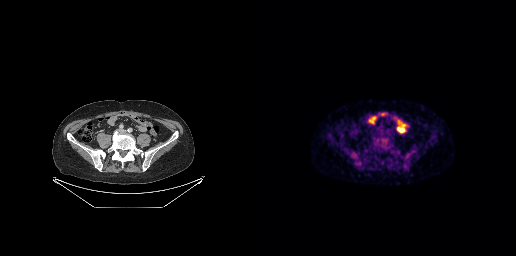
{"modality":"PSMA PET/CT","view":"axial","tracer":"[18F]PSMA-1007","image_size":[516,256],"boxes_on":"pet_panel","coord_format":"x0,y0,x1,y1","psma_avid_lesions":false}